Paired axial CT (left) and PSMA PET (right), 18F-PSMA tracer. Acquired on Siemens Biograph mCT Flow 20. Slice 107 of 435. PET matrix 200×200, 4.1 mm in-plane voxel size.
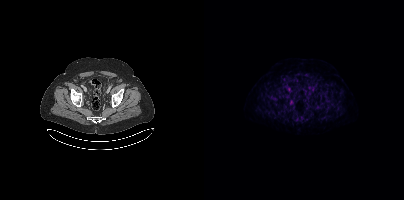
Coordinates are pixels of the whole 404×200 image, on the PET (right) panel. PSMA-avid tumor lesion bounding boxes:
| # | x0 | y0 | x1 | y1 |
|---|---|---|---|---|
| 1 | 289 | 101 | 293 | 105 |